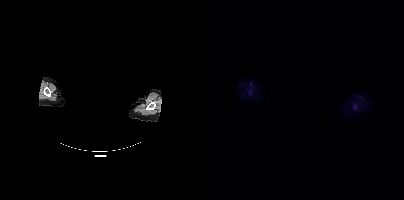
redaction: privacy mask over head | modality: PSMA PET/CT | tracer: [18F]PSMA-1007 | view: axial | PET matrix: 200×200
This slice has no annotated PSMA-avid lesion.